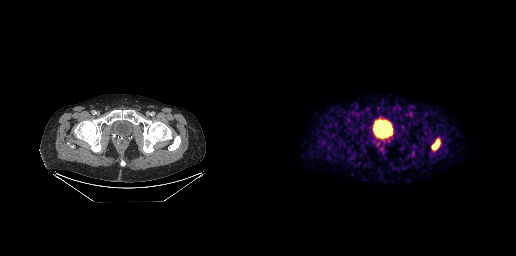
{"modality":"PSMA PET/CT","view":"axial","tracer":"[68Ga]Ga-PSMA-11","image_size":[516,256],"boxes_on":"pet_panel","coord_format":"x0,y0,x1,y1","lesion_bboxes":[[432,139,439,149]]}